modality: PSMA PET/CT | tracer: 18F-PSMA | view: axial | PET matrix: 200×200
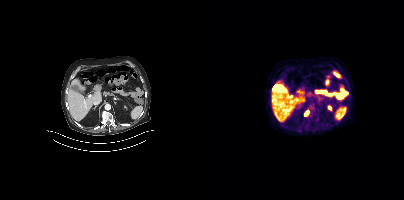
Coordinates are pixels of the whole 404×200 image, on the PET (right) panel. PSMA-avid tumor lesion bounding box (x0,y0,x1,y1): [304,110,309,116].